modality: PSMA PET/CT | tracer: 18F-PSMA | view: axial | PET matrix: 200×200
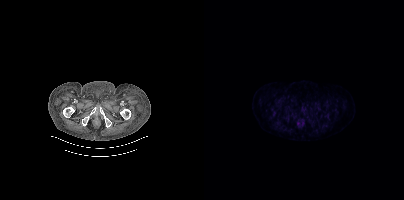
Negative for PSMA-avid disease on this slice.